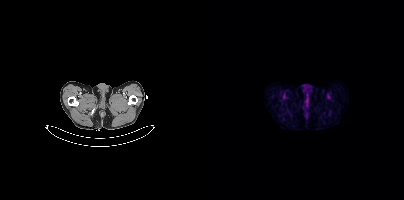
Findings: This slice has no annotated PSMA-avid lesion.
- Paired axial CT (left) and PSMA PET (right), 18F tracer
- acquired on Siemens Biograph mCT Flow 20
- slice 22 of 389
- PET matrix 200×200, 4.1 mm in-plane voxel size